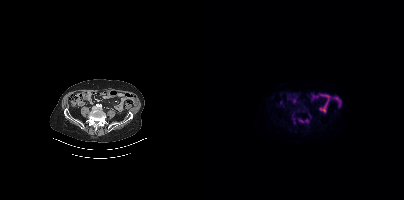
- Two-panel axial: CT | PSMA PET, 18F tracer
- slice position z = -816 mm
Findings: Coordinates are pixels of the whole 404×200 image, on the PET (right) panel. (showing 2 of 4 foci) PSMA-avid tumor lesion bounding box (x1, y1, x2, y2): x1=299 y1=119 x2=303 y2=122. Small PSMA-avid focus (2 to 4 PET voxels across) near (center x, center y): (306, 120).